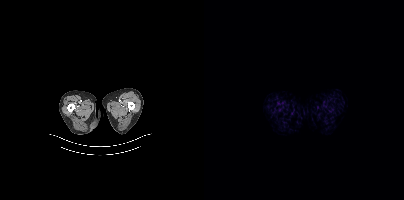
This slice has no annotated PSMA-avid lesion.